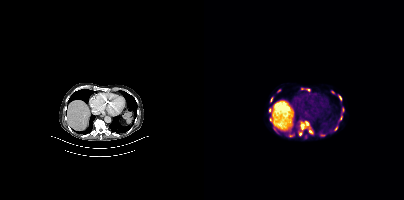
{"image_size":[404,200],"boxes_on":"pet_panel","coord_format":"x0,y0,x1,y1","partial":true,"lesion_bboxes":[[299,121,313,135],[271,122,276,131],[339,114,342,120],[338,95,342,100],[342,107,344,112],[335,126,337,130],[289,135,293,136]],"small_foci_centers":[[270,109],[332,92],[279,90],[308,90],[301,88]],"modality":"PSMA PET/CT","view":"axial","tracer":"[18F]PSMA-1007"}